Technique: Paired axial CT (left) and PSMA PET (right), [68Ga]Ga-PSMA-11 tracer. slice position z = -1644 mm. PET matrix 200×200, 4.1 mm in-plane voxel size.
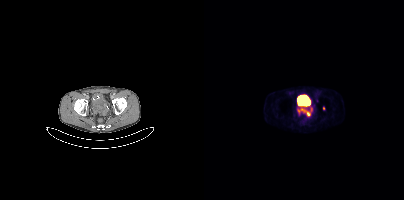
Findings: Coordinates are pixels of the whole 404×200 image, on the PET (right) panel. PSMA-avid tumor lesion bounding box (x1, y1, x2, y2): x1=297 y1=107 x2=311 y2=116. Small PSMA-avid foci (2 to 4 PET voxels across) near (center x, center y): (317, 100) / (323, 108).